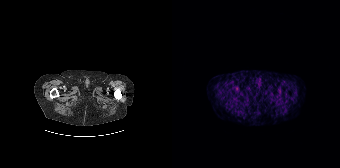
{"modality":"PSMA PET/CT","view":"axial","tracer":"[68Ga]Ga-PSMA-11","image_size":[340,168],"boxes_on":"pet_panel","coord_format":"x0,y0,x1,y1","psma_avid_lesions":false}